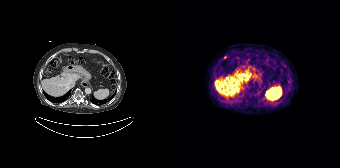
Findings: Coordinates are pixels of the whole 340×168 image, on the PET (right) panel. Small PSMA-avid focus (2 to 4 PET voxels across) near (center x, center y): (225, 57).
- Paired axial CT (left) and PSMA PET (right), 68Ga-PSMA tracer
- slice 131 of 195